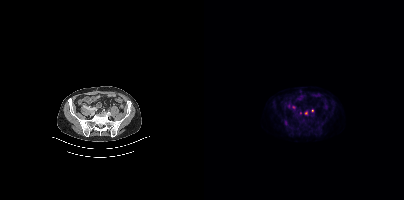
Findings: Coordinates are pixels of the whole 404×200 image, on the PET (right) panel. Small PSMA-avid foci (2 to 4 PET voxels across) near (center x, center y): (306, 113), (312, 110).
Technique: Paired axial CT (left) and PSMA PET (right), 18F tracer. acquired on Siemens Biograph mCT Flow 20.